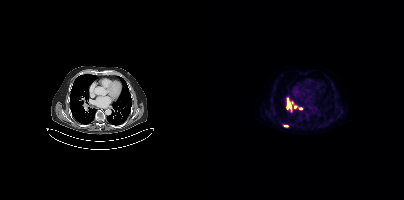
{"modality":"PSMA PET/CT","view":"axial","tracer":"[18F]PSMA-1007","image_size":[404,200],"boxes_on":"pet_panel","coord_format":"x0,y0,x1,y1","partial":true,"lesion_bboxes":[],"small_foci_centers":[[295,107],[300,108]]}